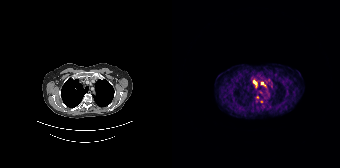
Coordinates are pixels of the whole 340×168 image, on the PET (right) panel. PSMA-avid tumor lesion bounding boxes:
| # | x0 | y0 | x1 | y1 |
|---|---|---|---|---|
| 1 | 261 | 82 | 265 | 85 |
Small PSMA-avid foci (2 to 4 PET voxels across) near (center x, center y): (254, 82); (257, 97).
Paired axial CT (left) and PSMA PET (right), 68Ga-PSMA tracer. Acquired on Siemens Biograph 64-4R TruePoint. Slice 133 of 165. PET matrix 168×168, 4.1 mm in-plane voxel size.